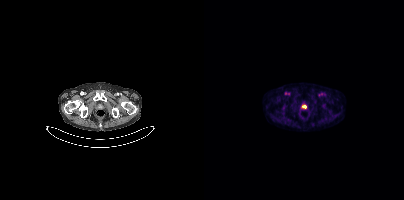
Technique: Left: CT. Right: PSMA PET, same axial level, 18F-PSMA tracer.
Findings: Coordinates are pixels of the whole 404×200 image, on the PET (right) panel. PSMA-avid tumor lesion bounding box (x1, y1, x2, y2): x1=302 y1=105 x2=306 y2=108.